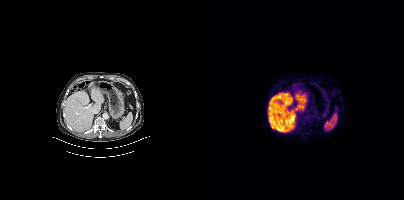
- Left: CT. Right: PSMA PET, same axial level, 68Ga tracer
Findings: No PSMA-avid tumor lesions on this slice.